modality: PSMA PET/CT | tracer: 18F-PSMA | view: axial
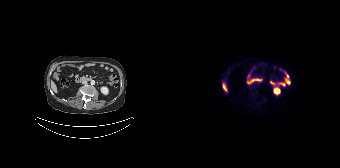
Negative for PSMA-avid disease on this slice.